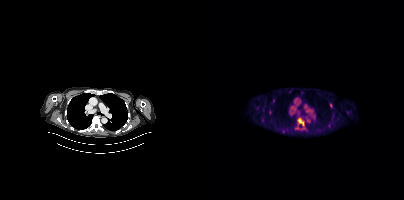
Technique: Paired axial CT (left) and PSMA PET (right), [18F]PSMA-1007 tracer. slice 287 of 421. PET matrix 200×200, 4.1 mm in-plane voxel size.
Findings: Coordinates are pixels of the whole 404×200 image, on the PET (right) panel. PSMA-avid tumor lesion bounding box (x0,y0,x1,y1): [298,118,304,126]. Small PSMA-avid foci (2 to 4 PET voxels across) near (center x, center y): (330, 105) (302, 128).